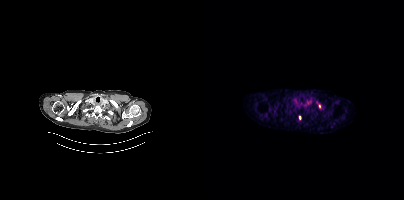
Coordinates are pixels of the whole 404×200 image, on the PET (right) panel. (showing 1 of 2 foci) Small PSMA-avid focus (2 to 4 PET voxels across) near (center x, center y): (319, 106).